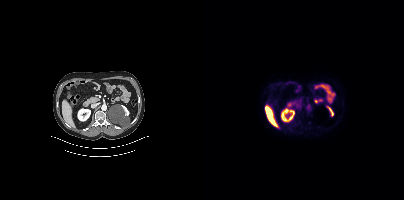
{"image_size":[404,200],"boxes_on":"pet_panel","coord_format":"x0,y0,x1,y1","psma_avid_lesions":false,"modality":"PSMA PET/CT","view":"axial","tracer":"18F"}